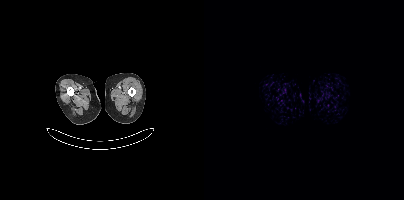
Findings: Negative for PSMA-avid disease on this slice.
Technique: Paired axial CT (left) and PSMA PET (right), 18F-PSMA tracer. PET matrix 200×200, 4.1 mm in-plane voxel size.